Two-panel axial: CT | PSMA PET, 18F tracer. Acquired on Siemens Biograph 64-4R TruePoint. Slice 4 of 165. PET matrix 168×168, 4.1 mm in-plane voxel size.
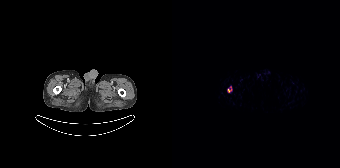
Coordinates are pixels of the whole 340×168 image, on the PET (right) panel. PSMA-avid tumor lesion bounding boxes:
| # | x0 | y0 | x1 | y1 |
|---|---|---|---|---|
| 1 | 227 | 86 | 232 | 92 |